- Paired axial CT (left) and PSMA PET (right), [18F]PSMA-1007 tracer
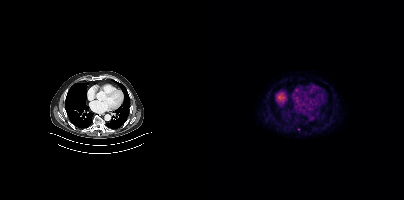
Findings: Coordinates are pixels of the whole 404×200 image, on the PET (right) panel. Small PSMA-avid focus (2 to 4 PET voxels across) near (center x, center y): (298, 129).